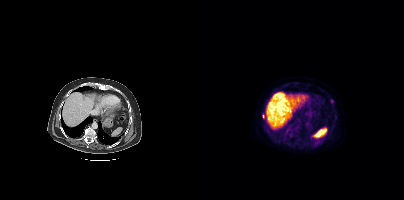
Coordinates are pixels of the whole 404×200 image, on the PET (right) panel. Small PSMA-avid foci (2 to 4 PET voxels across) near (center x, center y): (263, 116) | (332, 101).